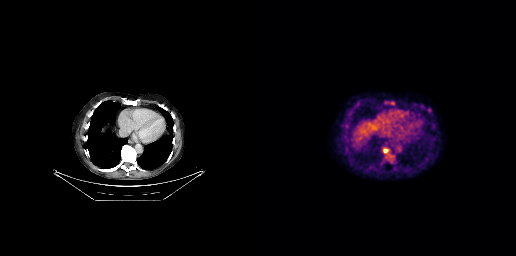
{"modality":"PSMA PET/CT","view":"axial","tracer":"18F-PSMA","image_size":[516,256],"boxes_on":"pet_panel","coord_format":"x0,y0,x1,y1","lesion_bboxes":[],"small_foci_centers":[[385,150],[385,158]]}